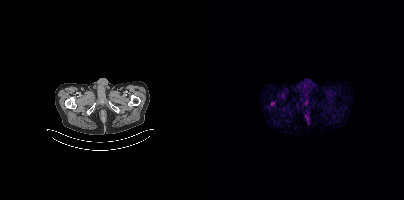
Negative for PSMA-avid disease on this slice.